- Two-panel axial: CT | PSMA PET, 18F tracer
- acquired on Siemens Biograph mCT Flow 20
- slice 196 of 417
- PET matrix 200×200, 4.1 mm in-plane voxel size
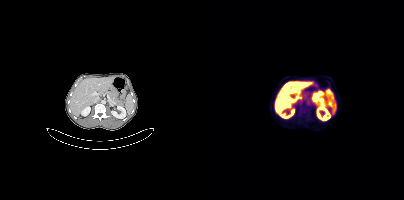
Findings: Coordinates are pixels of the whole 404×200 image, on the PET (right) panel. PSMA-avid tumor lesion bounding box (x1, y1, x2, y2): x1=299 y1=106 x2=307 y2=113.